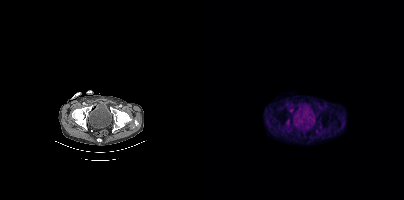
Coordinates are pixels of the whole 404×200 image, on the PET (right) panel. PSMA-avid tumor lesion bounding box (x1, y1, x2, y2): x1=286 y1=121 x2=289 y2=125.